modality: PSMA PET/CT | tracer: 68Ga-PSMA | view: axial
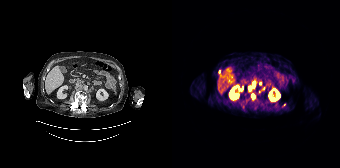
Coordinates are pixels of the whole 340×168 image, on the PET (right) panel. PSMA-avid tumor lesion bounding boxes (x0, y0)-(x1, y1): (248, 82)-(255, 90); (251, 94)-(254, 98). Small PSMA-avid foci (2 to 4 PET voxels across) near (center x, center y): (260, 83); (219, 71).